Left: CT. Right: PSMA PET, same axial level, 18F-PSMA tracer. Slice position z = -1198 mm.
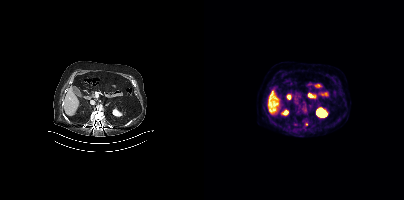
Only PSMA-avid lesion pieces thinner than 2 PET voxels on this slice (not listed).